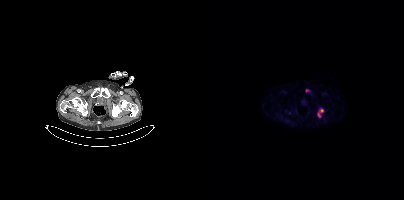
Coordinates are pixels of the whole 404×200 image, on the PET (right) panel. PSMA-avid tumor lesion bounding boxes:
| # | x0 | y0 | x1 | y1 |
|---|---|---|---|---|
| 1 | 317 | 109 | 323 | 117 |
Small PSMA-avid focus (2 to 4 PET voxels across) near (center x, center y): (306, 90).
Paired axial CT (left) and PSMA PET (right), [18F]PSMA-1007 tracer. Acquired on Siemens Biograph mCT Flow 20.